Paired axial CT (left) and PSMA PET (right), [68Ga]Ga-PSMA-11 tracer. Acquired on Siemens Biograph mCT Flow 20. Slice position z = -1408 mm. PET matrix 200×200, 4.1 mm in-plane voxel size.
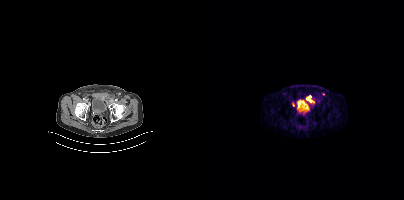
Coordinates are pixels of the whole 404×200 image, on the PET (right) panel. PSMA-avid tumor lesion bounding boxes (partial; 1 more focus not listed):
| # | x0 | y0 | x1 | y1 |
|---|---|---|---|---|
| 1 | 306 | 96 | 314 | 102 |
Small PSMA-avid focus (2 to 4 PET voxels across) near (center x, center y): (293, 104).